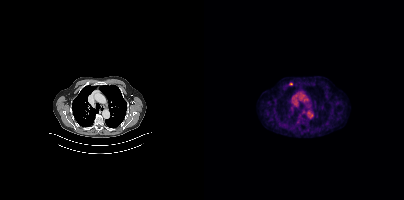
Coordinates are pixels of the whole 404×200 image, on the PET (right) panel. Small PSMA-avid focus (2 to 4 PET voxels across) near (center x, center y): (290, 83).